Two-panel axial: CT | PSMA PET, 18F-PSMA tracer.
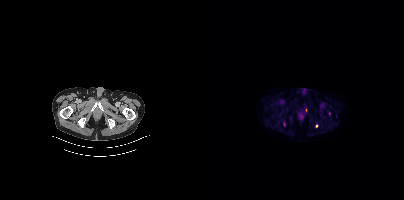
Coordinates are pixels of the whole 404×200 image, on the PET (right) panel. (showing 2 of 3 foci) Small PSMA-avid foci (2 to 4 PET voxels across) near (center x, center y): (316, 125); (306, 109).